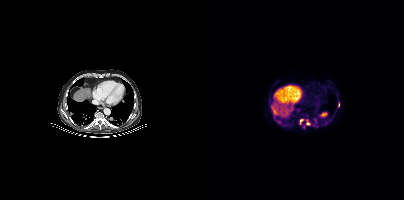
Coordinates are pixels of the whole 404×200 image, on the PET (right) panel. (showing 4 of 6 foci) PSMA-avid tumor lesion bounding box (x0,y0,x1,y1): [307,120,309,124]. Small PSMA-avid foci (2 to 4 PET voxels across) near (center x, center y): (279, 122), (301, 120), (338, 104).
modality: PSMA PET/CT | tracer: [18F]PSMA-1007 | view: axial | PET matrix: 200×200